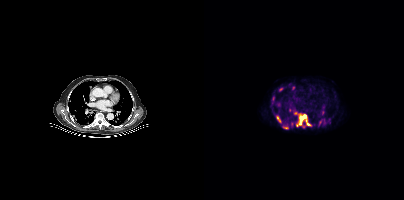
Coordinates are pixels of the whole 404×200 image, on the PET (right) panel. (showing 9 of 11 foci) PSMA-avid tumor lesion bounding boxes (x0, y0)-(x1, y1): (294, 112)-(312, 127) / (276, 116)-(280, 122) / (272, 96)-(274, 101) / (279, 88)-(283, 91) / (283, 126)-(288, 129). Small PSMA-avid foci (2 to 4 PET voxels across) near (center x, center y): (323, 112) / (293, 88) / (320, 122) / (278, 104). Paired axial CT (left) and PSMA PET (right), [18F]PSMA-1007 tracer. Slice position z = -531 mm.